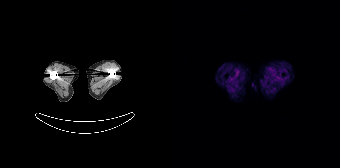
Findings: This slice has no annotated PSMA-avid lesion.
- Left: CT. Right: PSMA PET, same axial level, [68Ga]Ga-PSMA-11 tracer
- PET matrix 168×168, 4.1 mm in-plane voxel size